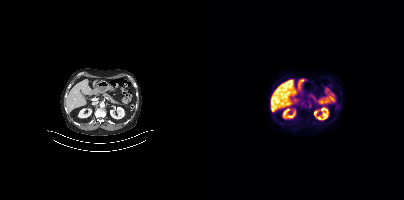
Negative for PSMA-avid disease on this slice. Paired axial CT (left) and PSMA PET (right), 18F tracer. Slice position z = -734 mm. PET matrix 200×200, 4.1 mm in-plane voxel size.